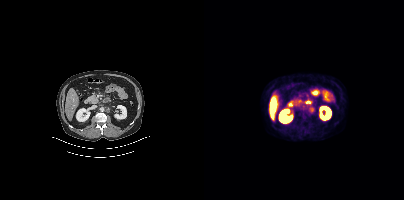
Left: CT. Right: PSMA PET, same axial level, 18F tracer. Slice position z = -544 mm. PET matrix 200×200, 4.1 mm in-plane voxel size. Coordinates are pixels of the whole 404×200 image, on the PET (right) panel. Small PSMA-avid focus (2 to 4 PET voxels across) near (center x, center y): (311, 109).